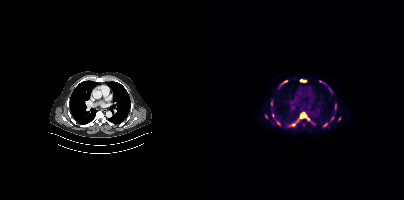
Coordinates are pixels of the whole 404×200 image, on the PET (right) panel. (showing 12 of 17 foci) PSMA-avid tumor lesion bounding boxes (x0, y0)-(x1, y1): (299, 112)-(306, 118) | (300, 79)-(306, 81) | (271, 100)-(272, 106) | (335, 104)-(336, 108). Small PSMA-avid foci (2 to 4 PET voxels across) near (center x, center y): (277, 122) | (266, 116) | (285, 81) | (293, 124) | (272, 115) | (308, 118) | (339, 118) | (325, 124).
modality: PSMA PET/CT | tracer: [18F]PSMA-1007 | view: axial | PET matrix: 200×200